Two-panel axial: CT | PSMA PET, 68Ga-PSMA tracer. Acquired on Siemens Biograph 64-4R TruePoint. Slice 105 of 195. PET matrix 168×168, 4.1 mm in-plane voxel size.
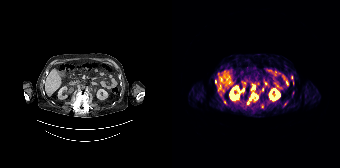
Coordinates are pixels of the whole 340×168 image, on the PET (right) panel. (showing 5 of 9 foci) PSMA-avid tumor lesion bounding boxes (x1, y1, x2, y2): x1=247 y1=92 x2=258 y2=104 / x1=260 y1=104 x2=263 y2=108 / x1=253 y1=84 x2=255 y2=88. Small PSMA-avid foci (2 to 4 PET voxels across) near (center x, center y): (215, 81) / (225, 102).